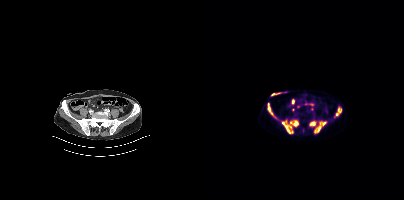
Findings: Coordinates are pixels of the whole 404×200 image, on the PET (right) panel. PSMA-avid tumor lesion bounding boxes (x0, y0)-(x1, y1): (282, 120)-(298, 133) / (315, 121)-(326, 132) / (267, 103)-(277, 119) / (336, 107)-(341, 115) / (309, 121)-(315, 126).
Technique: Paired axial CT (left) and PSMA PET (right), 18F-PSMA tracer.